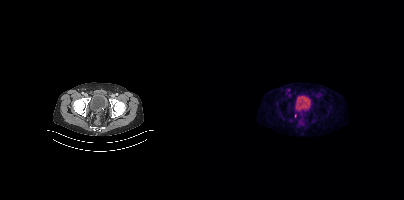
Only PSMA-avid lesion pieces thinner than 2 PET voxels on this slice (not listed).
modality: PSMA PET/CT | tracer: 18F | view: axial | PET matrix: 200×200